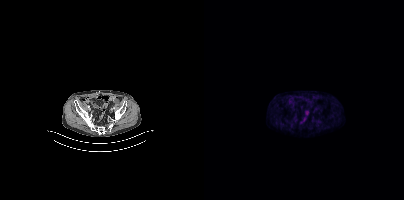
Two-panel axial: CT | PSMA PET, 18F-PSMA tracer. Acquired on Siemens Biograph mCT Flow 20. No tumor lesions annotated on this slice.